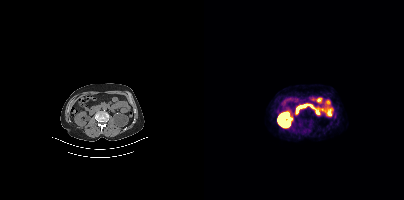
{"modality":"PSMA PET/CT","view":"axial","tracer":"68Ga-PSMA","image_size":[404,200],"boxes_on":"pet_panel","coord_format":"x0,y0,x1,y1","psma_avid_lesions":false}